Technique: Two-panel axial: CT | PSMA PET, 18F tracer. acquired on Siemens Biograph mCT Flow 20. slice 302 of 401. PET matrix 200×200, 4.1 mm in-plane voxel size.
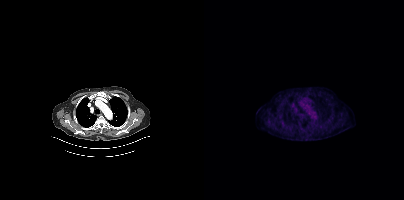
Findings: Negative for PSMA-avid disease on this slice.